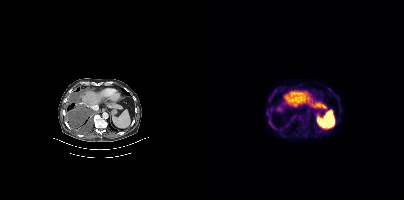
Coordinates are pixels of the whole 404×200 image, on the PET (right) panel. (showing 5 of 6 foci) PSMA-avid tumor lesion bounding box (x0,y0,x1,y1): [268,96,271,101]. Small PSMA-avid foci (2 to 4 PET voxels across) near (center x, center y): (269, 121), (275, 89), (329, 89), (301, 119). Paired axial CT (left) and PSMA PET (right), 18F-PSMA tracer.